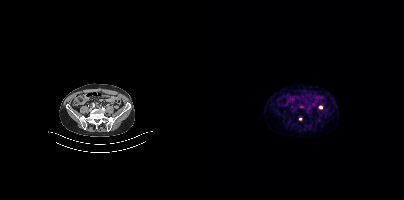
Technique: Paired axial CT (left) and PSMA PET (right), 68Ga-PSMA tracer. slice position z = -1318 mm.
Findings: Coordinates are pixels of the whole 404×200 image, on the PET (right) panel. Small PSMA-avid foci (2 to 4 PET voxels across) near (center x, center y): (320, 107); (300, 119).